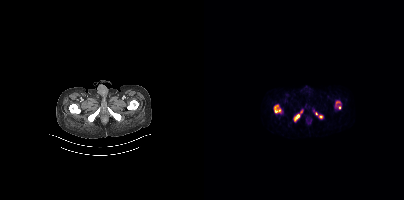
modality: PSMA PET/CT | tracer: 68Ga | view: axial
This slice has no annotated PSMA-avid lesion.